Left: CT. Right: PSMA PET, same axial level, [68Ga]Ga-PSMA-11 tracer.
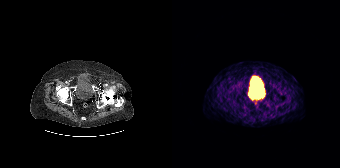
This slice has no annotated PSMA-avid lesion.